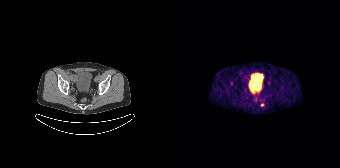
Technique: Paired axial CT (left) and PSMA PET (right), 68Ga tracer. acquired on Siemens Biograph 64-4R TruePoint. slice position z = -664 mm. PET matrix 168×168, 4.1 mm in-plane voxel size.
Findings: Coordinates are pixels of the whole 340×168 image, on the PET (right) panel. Small PSMA-avid foci (2 to 4 PET voxels across) near (center x, center y): (231, 82) / (262, 104).